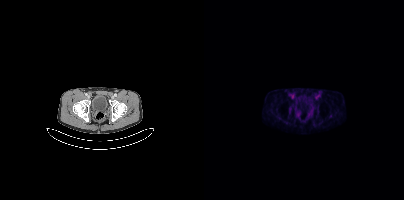
Technique: Left: CT. Right: PSMA PET, same axial level, 18F-PSMA tracer. PET matrix 200×200, 4.1 mm in-plane voxel size.
Findings: Negative for PSMA-avid disease on this slice.